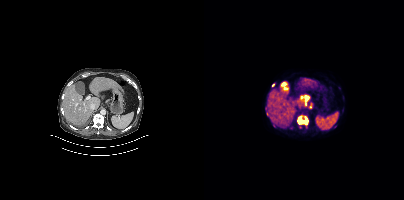
- Two-panel axial: CT | PSMA PET, [18F]PSMA-1007 tracer
- PET matrix 200×200, 4.1 mm in-plane voxel size
Findings: Coordinates are pixels of the whole 404×200 image, on the PET (right) panel. (showing 2 of 3 foci) PSMA-avid tumor lesion bounding box (x0, y0)-(x1, y1): (297, 115)-(308, 125). Small PSMA-avid focus (2 to 4 PET voxels across) near (center x, center y): (273, 85).